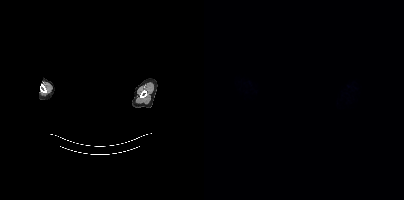
Findings: This slice has no annotated PSMA-avid lesion.
Technique: Paired axial CT (left) and PSMA PET (right), [18F]PSMA-1007 tracer. slice position z = -376 mm.
Note: A rectangular block over the head has been blanked out for de-identification.